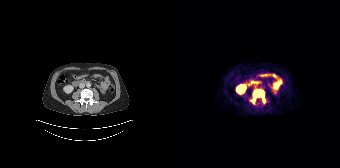
Coordinates are pixels of the whole 340×168 image, on the PET (right) panel. PSMA-avid tumor lesion bounding box (x1, y1, x2, y2): x1=252 y1=89 x2=265 y2=103.